Paired axial CT (left) and PSMA PET (right), 68Ga tracer. Acquired on Siemens Biograph 64-4R TruePoint. Slice 51 of 195. PET matrix 168×168, 4.1 mm in-plane voxel size.
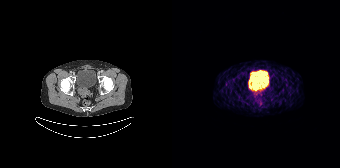
This slice has no annotated PSMA-avid lesion.